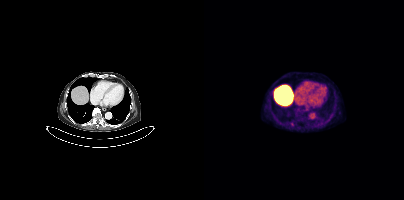
- Left: CT. Right: PSMA PET, same axial level, 18F-PSMA tracer
- acquired on Siemens Biograph mCT Flow 20
- PET matrix 200×200, 4.1 mm in-plane voxel size
Findings: Coordinates are pixels of the whole 404×200 image, on the PET (right) panel. Small PSMA-avid focus (2 to 4 PET voxels across) near (center x, center y): (292, 123).